modality: PSMA PET/CT | tracer: 18F-PSMA | view: axial
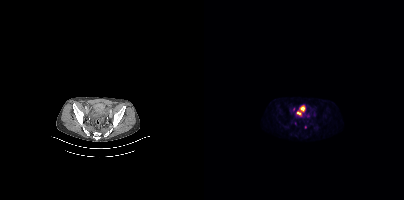
Coordinates are pixels of the whole 404×200 image, on the PET (right) panel. PSMA-avid tumor lesion bounding box (x1, y1, x2, y2): x1=296 y1=106 x2=304 y2=115. Small PSMA-avid foci (2 to 4 PET voxels across) near (center x, center y): (293, 109) | (305, 127).